Technique: Two-panel axial: CT | PSMA PET, 18F-PSMA tracer. acquired on Siemens Biograph mCT Flow 20. slice 257 of 409. PET matrix 200×200, 4.1 mm in-plane voxel size.
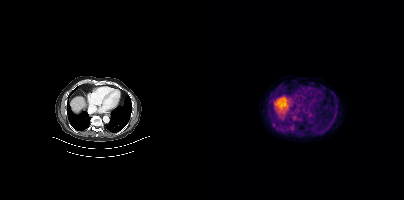
Findings: This slice has no annotated PSMA-avid lesion.